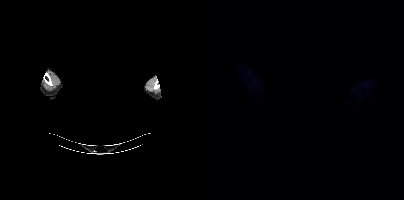
{"modality":"PSMA PET/CT","view":"axial","tracer":"18F","image_size":[404,200],"boxes_on":"pet_panel","coord_format":"x0,y0,x1,y1","redaction":"head region blanked (face removed)","psma_avid_lesions":false}